modality: PSMA PET/CT | tracer: [18F]PSMA-1007 | view: axial
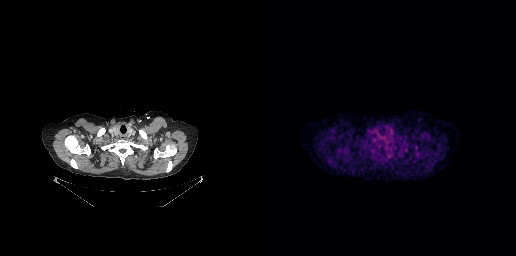
This slice has no annotated PSMA-avid lesion.